modality: PSMA PET/CT | tracer: 68Ga | view: axial | PET matrix: 256×256
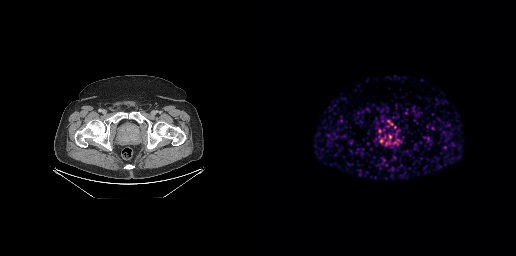
Coordinates are pixels of the whole 516×256 image, on the PET (right) panel. Small PSMA-avid foci (2 to 4 PET voxels across) near (center x, center y): (381, 140) | (386, 143).